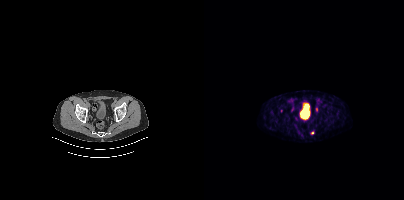
Coordinates are pixels of the whole 404×200 image, on the PET (right) panel. Small PSMA-avid focus (2 to 4 PET voxels across) near (center x, center y): (312, 133). Two-panel axial: CT | PSMA PET, 68Ga tracer.